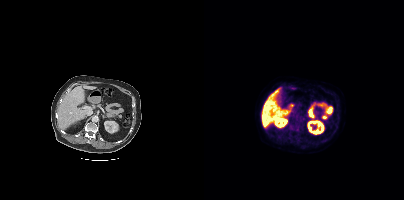
No tumor lesions annotated on this slice.